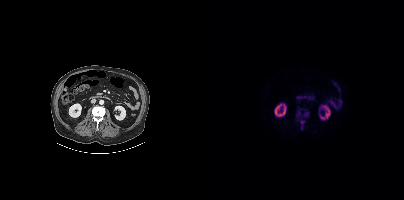
modality: PSMA PET/CT | tracer: 18F-PSMA | view: axial
Coordinates are pixels of the whole 404×200 image, on the PET (right) panel. PSMA-avid tumor lesion bounding boxes (x0, y0)-(x1, y1): (300, 120)-(304, 129); (304, 112)-(307, 116); (296, 111)-(300, 115).